modality: PSMA PET/CT | tracer: 18F-PSMA | view: axial | PET matrix: 200×200
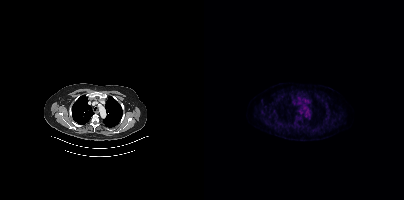
This slice has no annotated PSMA-avid lesion.